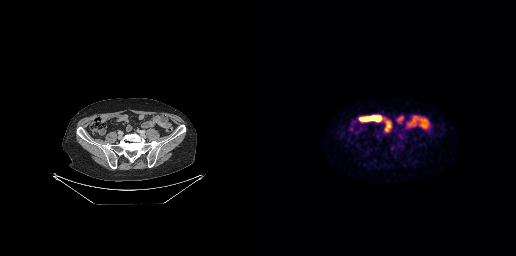
{"modality":"PSMA PET/CT","view":"axial","tracer":"18F","image_size":[516,256],"boxes_on":"pet_panel","coord_format":"x0,y0,x1,y1","psma_avid_lesions":false}